- Left: CT. Right: PSMA PET, same axial level, [18F]PSMA-1007 tracer
- slice position z = -1296 mm
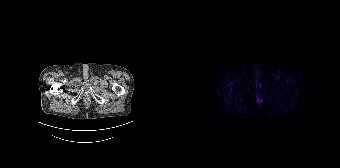
Findings: This slice has no annotated PSMA-avid lesion.